Paired axial CT (left) and PSMA PET (right), [18F]PSMA-1007 tracer. Acquired on Siemens Biograph mCT Flow 20.
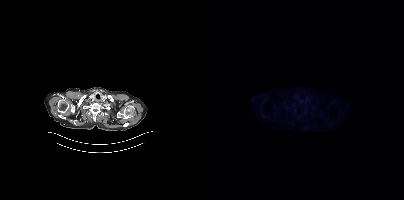
No tumor lesions annotated on this slice.